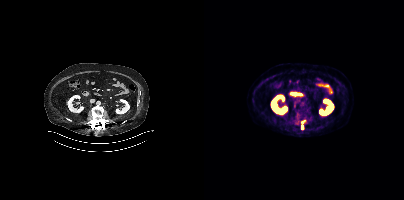
{"modality":"PSMA PET/CT","view":"axial","tracer":"18F-PSMA","image_size":[404,200],"boxes_on":"pet_panel","coord_format":"x0,y0,x1,y1","lesion_bboxes":[[301,120,304,124]],"small_foci_centers":[[302,127]]}